Paired axial CT (left) and PSMA PET (right), 68Ga-PSMA tracer. Slice 178 of 263. PET matrix 256×256, 2.7 mm in-plane voxel size.
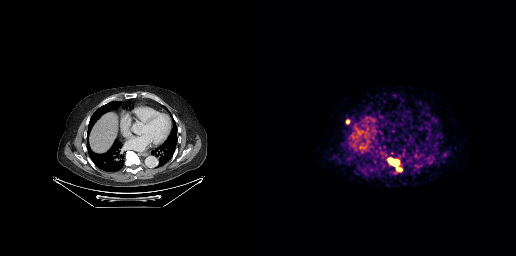
Coordinates are pixels of the whole 516×256 image, on the PET (right) panel. PSMA-avid tumor lesion bounding boxes (x0, y0)-(x1, y1): (387, 157)-(402, 171) | (346, 119)-(349, 123).